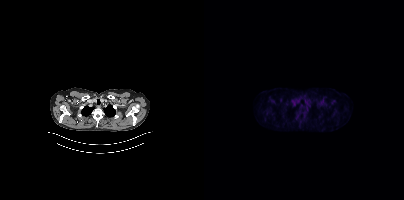
This slice has no annotated PSMA-avid lesion.